Paired axial CT (left) and PSMA PET (right), 18F tracer. Slice 82 of 466. PET matrix 200×200, 4.1 mm in-plane voxel size.
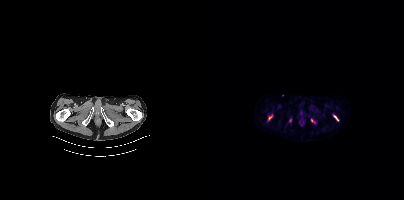
Coordinates are pixels of the whole 404×200 image, on the PET (right) panel. (showing 3 of 4 foci) PSMA-avid tumor lesion bounding boxes (x0, y0)-(x1, y1): (311, 119)-(315, 123); (334, 115)-(338, 120); (268, 115)-(272, 118).